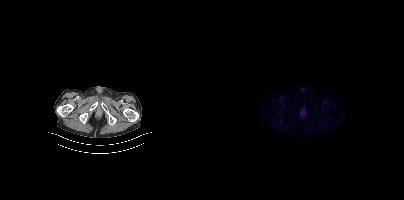
- Paired axial CT (left) and PSMA PET (right), 18F tracer
- PET matrix 200×200, 4.1 mm in-plane voxel size
Findings: This slice has no annotated PSMA-avid lesion.